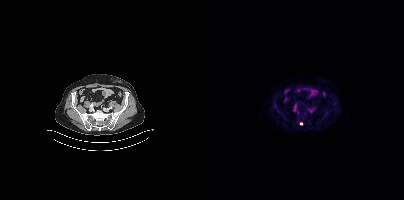
Two-panel axial: CT | PSMA PET, [18F]PSMA-1007 tracer. PET matrix 200×200, 4.1 mm in-plane voxel size. Coordinates are pixels of the whole 404×200 image, on the PET (right) panel. Small PSMA-avid foci (2 to 4 PET voxels across) near (center x, center y): (301, 123); (301, 118).